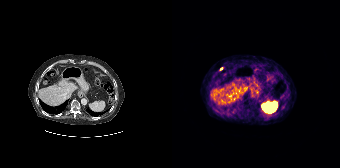
Findings: Coordinates are pixels of the whole 340×168 image, on the PET (right) panel. Small PSMA-avid focus (2 to 4 PET voxels across) near (center x, center y): (221, 68).
Technique: Left: CT. Right: PSMA PET, same axial level, 68Ga tracer. PET matrix 168×168, 4.1 mm in-plane voxel size.